Two-panel axial: CT | PSMA PET, [18F]PSMA-1007 tracer. PET matrix 200×200, 4.1 mm in-plane voxel size.
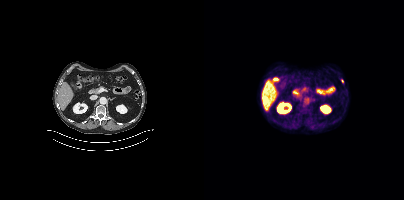
Coordinates are pixels of the whole 404×200 image, on the PET (right) panel. Small PSMA-avid focus (2 to 4 PET voxels across) near (center x, center y): (342, 80).